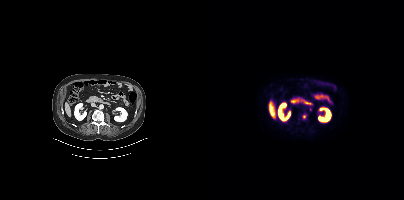
Left: CT. Right: PSMA PET, same axial level, 18F-PSMA tracer. Slice 205 of 450. PET matrix 200×200, 4.1 mm in-plane voxel size. Coordinates are pixels of the whole 404×200 image, on the PET (right) panel. Small PSMA-avid focus (2 to 4 PET voxels across) near (center x, center y): (304, 116).